modality: PSMA PET/CT | tracer: 18F-PSMA | view: axial
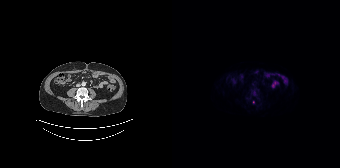
Coordinates are pixels of the whole 340×168 image, on the PET (right) panel. Small PSMA-avid focus (2 to 4 PET voxels across) near (center x, center y): (253, 102).